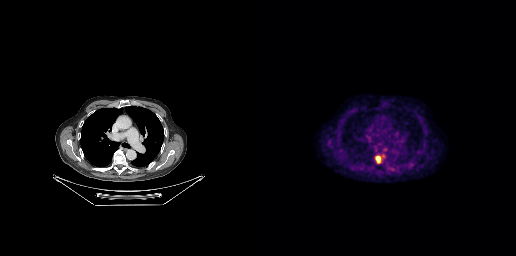
Two-panel axial: CT | PSMA PET, 18F tracer. Coordinates are pixels of the whole 516×256 image, on the PET (right) panel. PSMA-avid tumor lesion bounding box (x0, y0)-(x1, y1): (375, 156)-(383, 164).